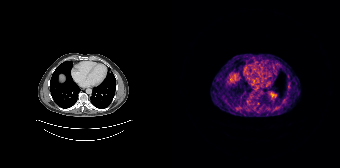
No PSMA-avid tumor lesions on this slice. Two-panel axial: CT | PSMA PET, 68Ga-PSMA tracer. Slice position z = -513 mm.